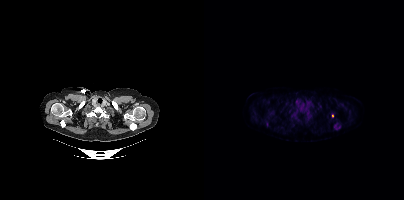
modality: PSMA PET/CT | tracer: 18F-PSMA | view: axial | PET matrix: 200×200
Coordinates are pixels of the whole 404×200 image, on the PET (right) panel. PSMA-avid tumor lesion bounding boxes (x0,y0,x1,y1): [333,124,339,129] [307,112,311,117]. Small PSMA-avid foci (2 to 4 PET voxels across) near (center x, center y): (293, 114) (267, 124) (270, 114) (332, 115).